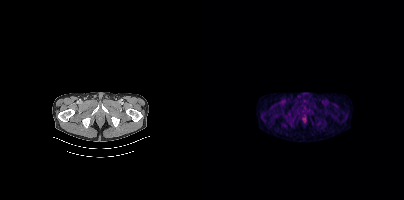
{"modality":"PSMA PET/CT","view":"axial","tracer":"18F-PSMA","image_size":[404,200],"boxes_on":"pet_panel","coord_format":"x0,y0,x1,y1","psma_avid_lesions":false}